Technique: Two-panel axial: CT | PSMA PET, [18F]PSMA-1007 tracer. acquired on Siemens Biograph mCT Flow 20.
Note: The head region is masked for de-identification.
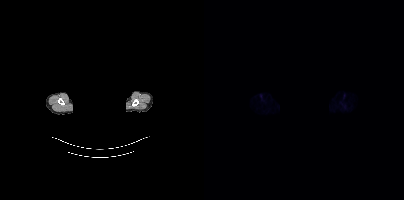
Findings: This slice has no annotated PSMA-avid lesion.